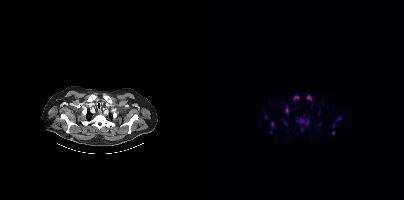
Findings: Coordinates are pixels of the whole 404×200 image, on the PET (right) panel. (showing 11 of 13 foci) PSMA-avid tumor lesion bounding boxes (x1, y1, x2, y2): x1=296 y1=118 x2=308 y2=124 / x1=306 y1=95 x2=311 y2=100 / x1=285 y1=105 x2=288 y2=113 / x1=270 y1=121 x2=274 y2=128 / x1=293 y1=95 x2=298 y2=100 / x1=337 y1=117 x2=341 y2=121. Small PSMA-avid foci (2 to 4 PET voxels across) near (center x, center y): (266, 116) / (333, 132) / (333, 125) / (285, 122) / (270, 132).
Technique: Left: CT. Right: PSMA PET, same axial level, [18F]PSMA-1007 tracer. slice 339 of 423.